Paired axial CT (left) and PSMA PET (right), [18F]PSMA-1007 tracer. Slice position z = -1123 mm.
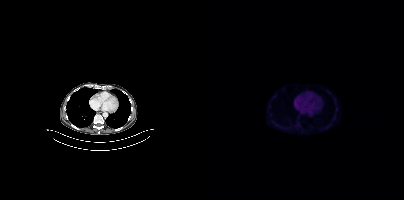
No PSMA-avid tumor lesions on this slice.